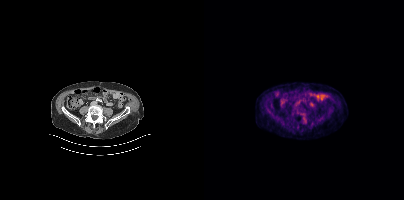
Technique: Left: CT. Right: PSMA PET, same axial level, 18F-PSMA tracer. slice 137 of 377. PET matrix 200×200, 4.1 mm in-plane voxel size.
Findings: No PSMA-avid tumor lesions on this slice.